modality: PSMA PET/CT | tracer: [18F]PSMA-1007 | view: axial | PET matrix: 200×200
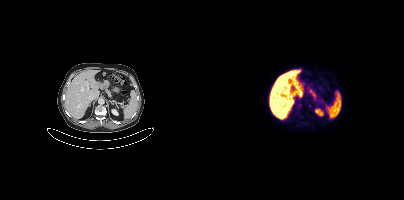
Coordinates are pixels of the whole 404×200 image, on the PET (right) panel. Small PSMA-avid focus (2 to 4 PET voxels across) near (center x, center y): (310, 105).